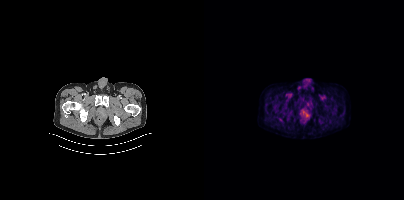
Findings: Coordinates are pixels of the whole 404×200 image, on the PET (right) panel. Small PSMA-avid foci (2 to 4 PET voxels across) near (center x, center y): (306, 115); (302, 112).
Technique: Left: CT. Right: PSMA PET, same axial level, 18F tracer. PET matrix 200×200, 4.1 mm in-plane voxel size.